Paired axial CT (left) and PSMA PET (right), 18F-PSMA tracer. Slice position z = -1046 mm. PET matrix 200×200, 4.1 mm in-plane voxel size.
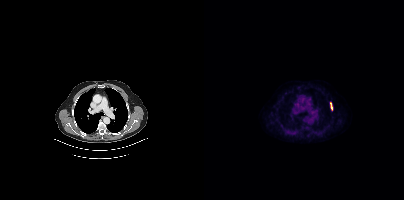
Coordinates are pixels of the whole 404×200 image, on the PET (right) panel. PSMA-avid tumor lesion bounding box (x0,y0,x1,y1): [330,102,332,110].